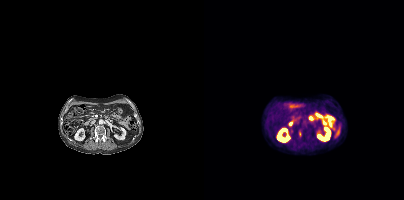
Coordinates are pixels of the whole 404×200 image, on the PET (right) panel. PSMA-avid tumor lesion bounding box (x1, y1, x2, y2): x1=299 y1=131 x2=301 y2=136. Paired axial CT (left) and PSMA PET (right), 18F tracer. Acquired on Siemens Biograph mCT Flow 20. Slice 182 of 389.